modality: PSMA PET/CT | tracer: 18F | view: axial
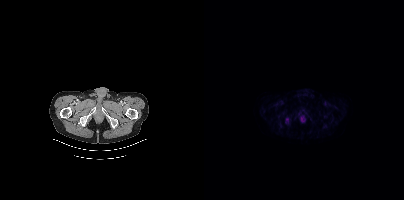
Coordinates are pixels of the whole 404×200 image, on the PET (right) panel. Small PSMA-avid focus (2 to 4 PET voxels across) near (center x, center y): (289, 119).